modality: PSMA PET/CT | tracer: [68Ga]Ga-PSMA-11 | view: axial | PET matrix: 200×200
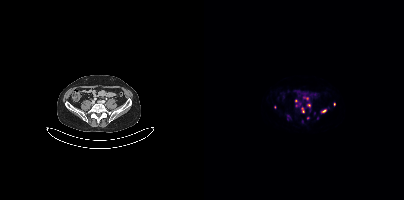
Coordinates are pixels of the whole 404×200 image, on the PET (right) panel. (showing 9 of 15 foci) PSMA-avid tumor lesion bounding boxes (x0,y0,x1,y1): [303,97,308,100]; [301,108,304,112]. Small PSMA-avid foci (2 to 4 PET voxels across) near (center x, center y): (308, 105); (302, 121); (295, 100); (296, 105); (309, 109); (288, 115); (324, 110).